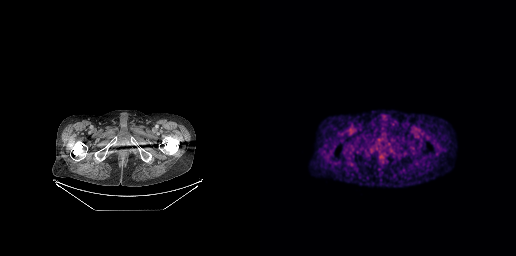
No PSMA-avid tumor lesions on this slice.